- Two-panel axial: CT | PSMA PET, 18F-PSMA tracer
- slice 272 of 452
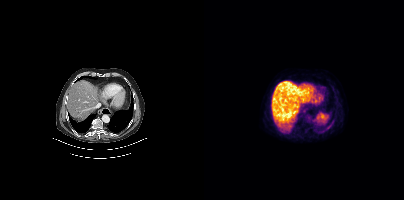
Findings: Negative for PSMA-avid disease on this slice.